Technique: Left: CT. Right: PSMA PET, same axial level, 68Ga tracer. slice 260 of 263.
Note: Privacy masking over the head, with the pixels inside a rectangle set to black.
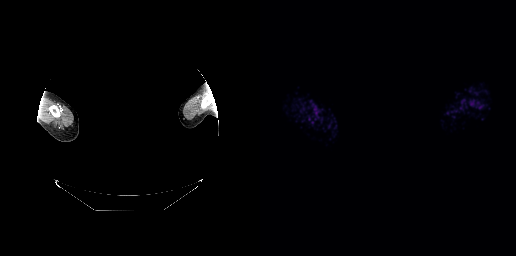
Findings: Negative for PSMA-avid disease on this slice.